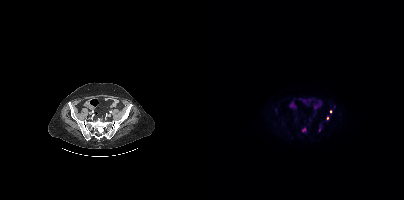
{"image_size":[404,200],"boxes_on":"pet_panel","coord_format":"x0,y0,x1,y1","lesion_bboxes":[],"small_foci_centers":[[327,117],[330,111]],"modality":"PSMA PET/CT","view":"axial","tracer":"18F"}